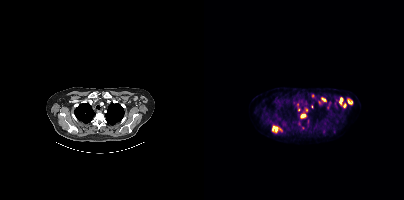
Technique: Paired axial CT (left) and PSMA PET (right), 18F tracer.
Findings: Coordinates are pixels of the whole 404×200 image, on the PET (right) panel. (showing 12 of 17 foci) PSMA-avid tumor lesion bounding boxes (x1, y1, x2, y2): x1=272 y1=126 x2=281 y2=132 | x1=301 y1=109 x2=307 y2=117 | x1=321 y1=97 x2=326 y2=101 | x1=340 y1=98 x2=342 y2=105 | x1=348 y1=100 x2=352 y2=103. Small PSMA-avid foci (2 to 4 PET voxels across) near (center x, center y): (313, 95) | (328, 107) | (299, 109) | (308, 120) | (344, 105) | (335, 103) | (323, 130).